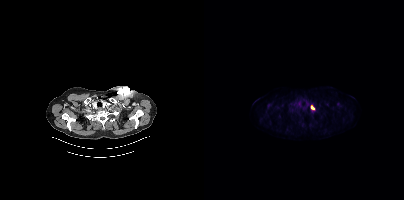
Coordinates are pixels of the whole 404×200 image, on the PET (right) panel. PSMA-avid tumor lesion bounding box (x0,y0,x1,y1): [311,105,314,109].
modality: PSMA PET/CT | tracer: [18F]PSMA-1007 | view: axial | PET matrix: 200×200